Paired axial CT (left) and PSMA PET (right), [18F]PSMA-1007 tracer.
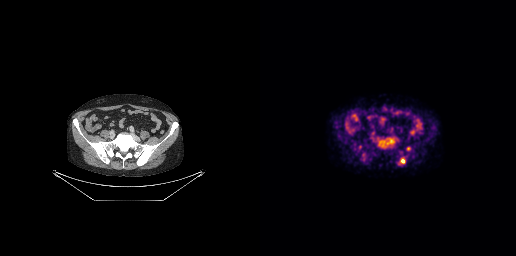
Coordinates are pixels of the whole 516×256 image, on the PET (right) panel. Small PSMA-avid foci (2 to 4 PET voxels across) near (center x, center y): (402, 160) | (408, 148).